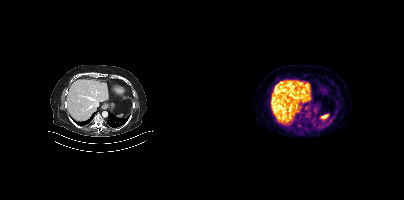
No PSMA-avid tumor lesions on this slice. Two-panel axial: CT | PSMA PET, 18F-PSMA tracer. Slice position z = -1110 mm. PET matrix 200×200, 4.1 mm in-plane voxel size.